modality: PSMA PET/CT | tracer: 18F | view: axial
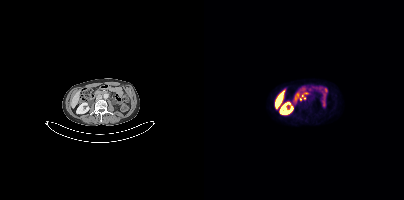
Coordinates are pixels of the whole 404×200 image, on the PET (right) panel. (showing 1 of 3 foci) Small PSMA-avid focus (2 to 4 PET voxels across) near (center x, center y): (300, 98).